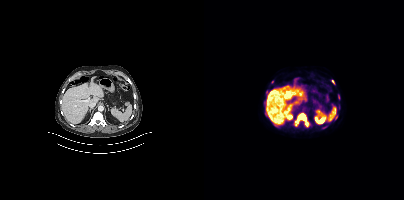
{"modality":"PSMA PET/CT","view":"axial","tracer":"[18F]PSMA-1007","image_size":[404,200],"boxes_on":"pet_panel","coord_format":"x0,y0,x1,y1","partial":true,"lesion_bboxes":[[294,113,309,126],[266,90,268,94]],"small_foci_centers":[[323,127],[333,81],[336,116],[338,97]]}